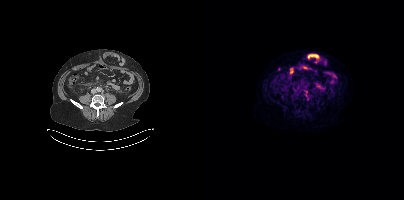
Findings: Coordinates are pixels of the whole 404×200 image, on the PET (right) panel. PSMA-avid tumor lesion bounding box (x1, y1, x2, y2): x1=306 y1=95 x2=309 y2=99. Small PSMA-avid focus (2 to 4 PET voxels across) near (center x, center y): (305, 91).
- Left: CT. Right: PSMA PET, same axial level, 18F tracer
- acquired on Siemens Biograph mCT Flow 20
- slice position z = -557 mm
- PET matrix 200×200, 4.1 mm in-plane voxel size